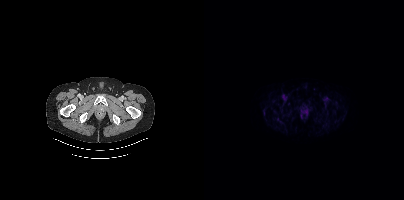
{"modality":"PSMA PET/CT","view":"axial","tracer":"[18F]PSMA-1007","image_size":[404,200],"boxes_on":"pet_panel","coord_format":"x0,y0,x1,y1","psma_avid_lesions":false}